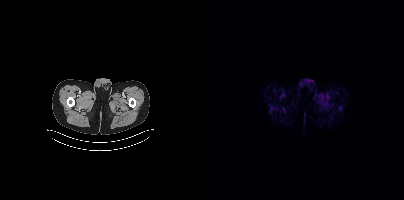
Negative for PSMA-avid disease on this slice.
modality: PSMA PET/CT | tracer: [68Ga]Ga-PSMA-11 | view: axial